modality: PSMA PET/CT | tracer: 18F-PSMA | view: axial | PET matrix: 200×200
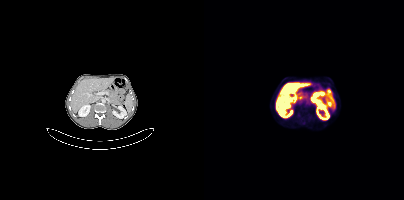
No tumor lesions annotated on this slice.